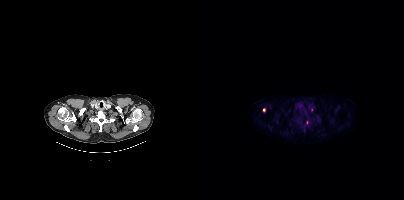
Technique: Left: CT. Right: PSMA PET, same axial level, 18F-PSMA tracer. acquired on Siemens Biograph mCT Flow 20. PET matrix 200×200, 4.1 mm in-plane voxel size.
Findings: Coordinates are pixels of the whole 404×200 image, on the PET (right) panel. (showing 1 of 2 foci) Small PSMA-avid focus (2 to 4 PET voxels across) near (center x, center y): (264, 109).